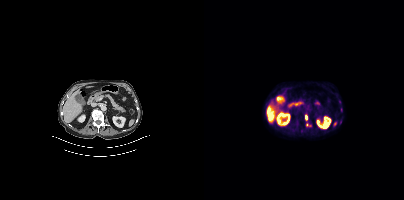
{"image_size":[404,200],"boxes_on":"pet_panel","coord_format":"x0,y0,x1,y1","partial":true,"lesion_bboxes":[[305,115,307,119],[306,123,310,126]],"modality":"PSMA PET/CT","view":"axial","tracer":"18F"}